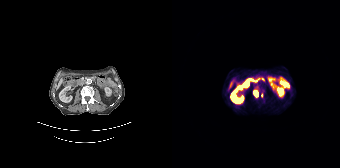
Technique: Paired axial CT (left) and PSMA PET (right), 68Ga-PSMA tracer. slice position z = -1122 mm.
Findings: Coordinates are pixels of the whole 340×168 image, on the PET (right) panel. (showing 1 of 2 foci) PSMA-avid tumor lesion bounding box (x1, y1, x2, y2): x1=253 y1=88 x2=257 y2=96.